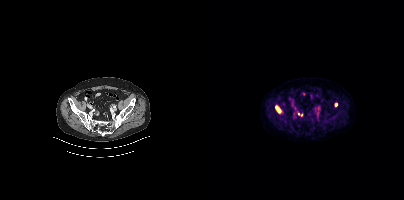
Coordinates are pixels of the whole 404×200 image, on the PET (right) panel. PSMA-avid tumor lesion bounding box (x0, y0)-(x1, y1): (276, 106)-(280, 112). Small PSMA-avid foci (2 to 4 PET voxels across) near (center x, center y): (336, 104) / (298, 113). Two-panel axial: CT | PSMA PET, [18F]PSMA-1007 tracer. PET matrix 200×200, 4.1 mm in-plane voxel size.